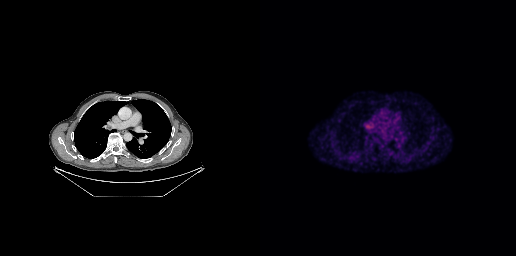
- Paired axial CT (left) and PSMA PET (right), 18F-PSMA tracer
- PET matrix 256×256, 2.7 mm in-plane voxel size
Findings: Coordinates are pixels of the whole 516×256 image, on the PET (right) panel. PSMA-avid tumor lesion bounding box (x0, y0)-(x1, y1): (365, 123)-(372, 131).